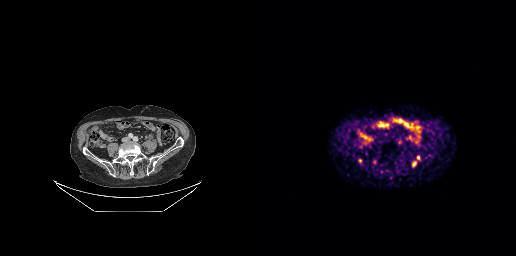
Technique: Left: CT. Right: PSMA PET, same axial level, 68Ga tracer. PET matrix 256×256, 2.7 mm in-plane voxel size.
Findings: Coordinates are pixels of the whole 516×256 image, on the PET (right) panel. (showing 4 of 5 foci) Small PSMA-avid foci (2 to 4 PET voxels across) near (center x, center y): (418, 157), (374, 161), (414, 164), (359, 160).